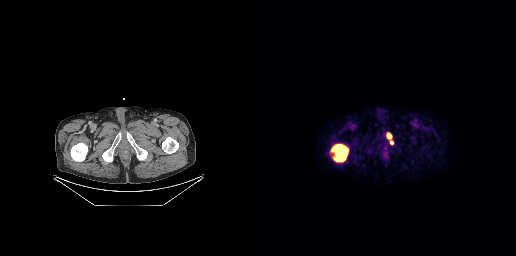
Coordinates are pixels of the whole 516×256 image, on the PET (right) panel. PSMA-avid tumor lesion bounding boxes (x0, y0)-(x1, y1): (330, 143)-(349, 162) | (386, 133)-(393, 144).
modality: PSMA PET/CT | tracer: [18F]PSMA-1007 | view: axial